Left: CT. Right: PSMA PET, same axial level, 18F tracer. PET matrix 200×200, 4.1 mm in-plane voxel size.
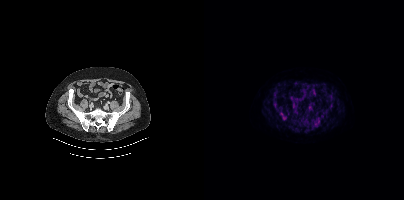
Coordinates are pixels of the whole 404×200 image, on the PET (right) panel. PSMA-avid tumor lesion bounding boxes:
| # | x0 | y0 | x1 | y1 |
|---|---|---|---|---|
| 1 | 313 | 119 | 320 | 127 |
| 2 | 280 | 111 | 286 | 120 |
| 3 | 273 | 89 | 278 | 96 |
| 4 | 293 | 108 | 297 | 112 |
| 5 | 323 | 110 | 327 | 114 |
| 6 | 330 | 103 | 332 | 107 |
Small PSMA-avid foci (2 to 4 PET voxels across) near (center x, center y): (307, 125); (331, 100); (275, 101).